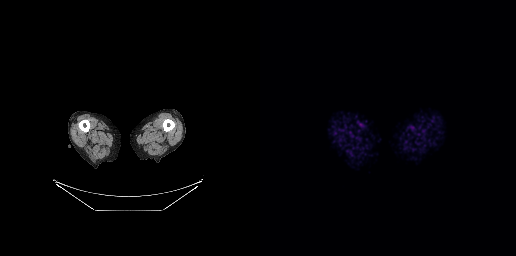
Technique: Paired axial CT (left) and PSMA PET (right), 18F-PSMA tracer.
Findings: No tumor lesions annotated on this slice.